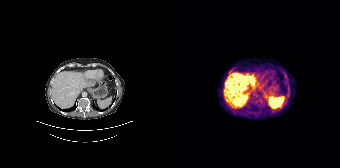
No tumor lesions annotated on this slice. Paired axial CT (left) and PSMA PET (right), 68Ga-PSMA tracer.